Technique: Paired axial CT (left) and PSMA PET (right), 68Ga tracer.
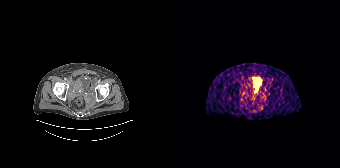
Findings: Coordinates are pixels of the whole 340×168 image, on the PET (right) panel. PSMA-avid tumor lesion bounding box (x0, y0)-(x1, y1): (254, 81)-(260, 91).